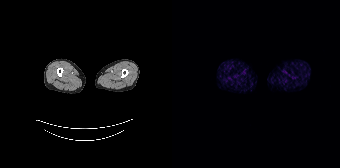
Negative for PSMA-avid disease on this slice.